Left: CT. Right: PSMA PET, same axial level, 18F-PSMA tracer. Slice 126 of 429. PET matrix 200×200, 4.1 mm in-plane voxel size.
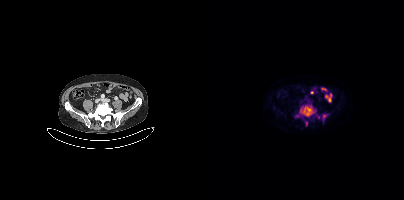
Coordinates are pixels of the whole 404×200 image, on the PET (right) panel. PSMA-avid tumor lesion bounding boxes (partial; 1 more focus not listed):
| # | x0 | y0 | x1 | y1 |
|---|---|---|---|---|
| 1 | 300 | 105 | 315 | 116 |
| 2 | 322 | 114 | 327 | 120 |
Small PSMA-avid foci (2 to 4 PET voxels across) near (center x, center y): (306, 123); (297, 115).